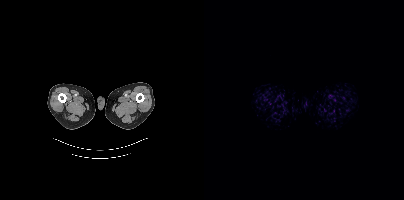
modality: PSMA PET/CT | tracer: 18F-PSMA | view: axial
No PSMA-avid tumor lesions on this slice.